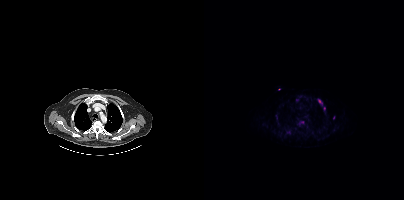
- Paired axial CT (left) and PSMA PET (right), 18F tracer
Findings: Coordinates are pixels of the whole 404×200 image, on the PET (right) panel. Small PSMA-avid foci (2 to 4 PET voxels across) near (center x, center y): (324, 108) / (319, 101) / (333, 117).